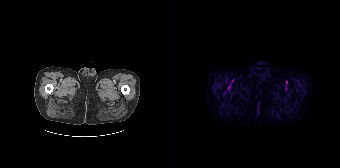
Technique: Paired axial CT (left) and PSMA PET (right), 18F-PSMA tracer. slice 29 of 195.
Findings: This slice has no annotated PSMA-avid lesion.